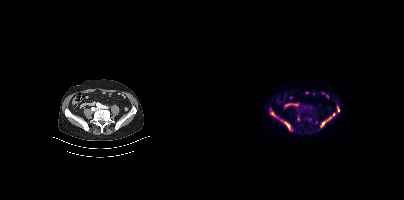
Findings: Coordinates are pixels of the whole 404×200 image, on the PET (right) panel. (showing 5 of 7 foci) PSMA-avid tumor lesion bounding boxes (x0,y0,x1,y1): [321,113,335,127], [281,120,290,130], [270,112,275,116], [337,106,339,112]. Small PSMA-avid focus (2 to 4 PET voxels across) near (center x, center y): (310, 119).
Technique: Paired axial CT (left) and PSMA PET (right), [18F]PSMA-1007 tracer. slice position z = -1403 mm.